Paired axial CT (left) and PSMA PET (right), 18F tracer.
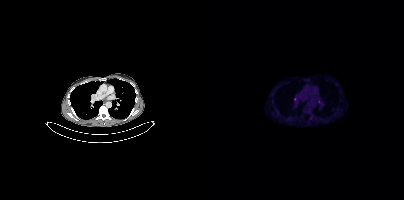
Coordinates are pixels of the whole 404×200 image, on the PET (right) panel. PSMA-avid tumor lesion bounding boxes (partial; 1 more focus not listed):
| # | x0 | y0 | x1 | y1 |
|---|---|---|---|---|
| 1 | 318 | 101 | 322 | 104 |
Small PSMA-avid foci (2 to 4 PET voxels across) near (center x, center y): (310, 117); (278, 112); (294, 98).